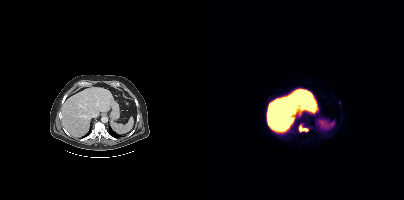
Two-panel axial: CT | PSMA PET, 18F tracer. Acquired on Siemens Biograph mCT Flow 20.
Coordinates are pixels of the whole 404×200 image, on the PET (right) panel. PSMA-avid tumor lesion bounding boxes:
| # | x0 | y0 | x1 | y1 |
|---|---|---|---|---|
| 1 | 299 | 125 | 308 | 131 |
Small PSMA-avid focus (2 to 4 PET voxels across) near (center x, center y): (339, 102).